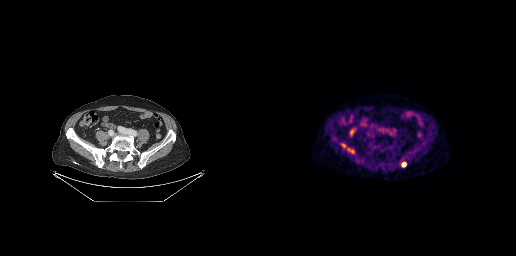
- Two-panel axial: CT | PSMA PET, 18F tracer
- acquired on GE Discovery 690
- slice position z = -713 mm
- PET matrix 256×256, 2.7 mm in-plane voxel size
Findings: Coordinates are pixels of the whole 516×256 image, on the PET (right) panel. PSMA-avid tumor lesion bounding box (x1, y1, x2, y2): x1=350 y1=150 x2=354 y2=153. Small PSMA-avid focus (2 to 4 PET voxels across) near (center x, center y): (403, 164).